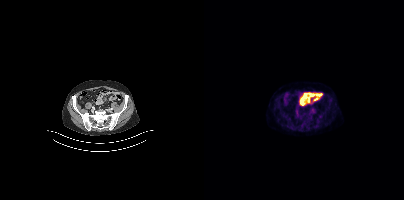
This slice has no annotated PSMA-avid lesion.